- Paired axial CT (left) and PSMA PET (right), [18F]PSMA-1007 tracer
- slice position z = -413 mm
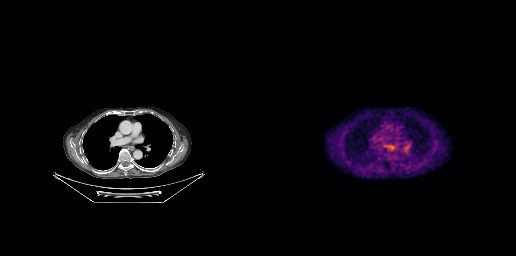
Findings: Coordinates are pixels of the whole 516×256 image, on the PET (right) panel. Small PSMA-avid focus (2 to 4 PET voxels across) near (center x, center y): (393, 147).